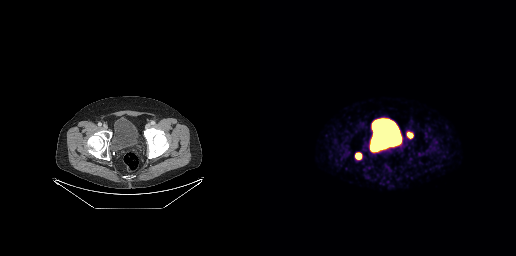
Findings: Coordinates are pixels of the whole 516×256 image, on the PET (right) panel. PSMA-avid tumor lesion bounding boxes (x0, y0)-(x1, y1): (356, 153)-(361, 158) | (408, 133)-(412, 137).
- Left: CT. Right: PSMA PET, same axial level, [68Ga]Ga-PSMA-11 tracer
- acquired on GE Discovery 690